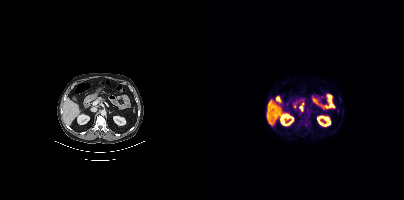
{"modality":"PSMA PET/CT","view":"axial","tracer":"18F","image_size":[404,200],"boxes_on":"pet_panel","coord_format":"x0,y0,x1,y1","lesion_bboxes":[[300,106,302,110]]}